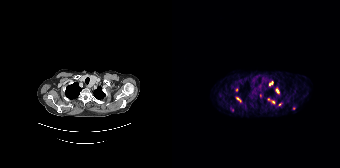
Findings: Coordinates are pixels of the whole 340×168 image, on the PET (right) panel. (showing 7 of 10 foci) PSMA-avid tumor lesion bounding boxes (x0,y0,x1,y1): [269,81,273,85]; [276,89,279,93]; [237,97,240,101]. Small PSMA-avid foci (2 to 4 PET voxels across) near (center x, center y): (236, 90); (273, 102); (279, 104); (232, 109).
- Two-panel axial: CT | PSMA PET, [68Ga]Ga-PSMA-11 tracer
- acquired on Siemens Biograph 64-4R TruePoint
- slice position z = -1032 mm